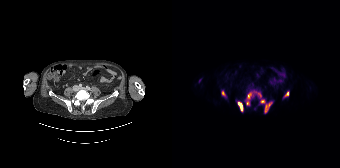
{"modality":"PSMA PET/CT","view":"axial","tracer":"[18F]PSMA-1007","image_size":[340,168],"boxes_on":"pet_panel","coord_format":"x0,y0,x1,y1","lesion_bboxes":[[246,91,272,113],[237,101,243,111],[221,90,225,96],[285,91,288,96]]}